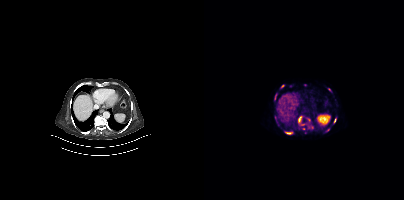
Coordinates are pixels of the whole 404×200 image, on the PET (right) panel. (showing 11 of 13 foci) PSMA-avid tumor lesion bounding boxes (x0,y0,x1,y1): [298,116,301,123], [285,131,291,134], [334,117,336,122], [274,94,276,98], [299,124,303,125], [275,118,277,122]. Small PSMA-avid foci (2 to 4 PET voxels across) near (center x, center y): (329, 89), (303, 128), (328, 129), (282, 85), (308, 119).
modality: PSMA PET/CT | tracer: 68Ga-PSMA | view: axial